- Paired axial CT (left) and PSMA PET (right), 18F-PSMA tracer
- acquired on Siemens Biograph mCT Flow 20
- slice position z = -394 mm
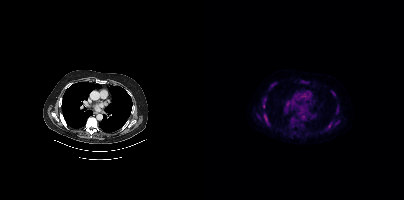
Findings: Only PSMA-avid lesion pieces thinner than 2 PET voxels on this slice (not listed).